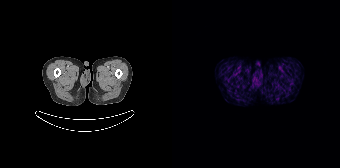
{"modality":"PSMA PET/CT","view":"axial","tracer":"[68Ga]Ga-PSMA-11","image_size":[340,168],"boxes_on":"pet_panel","coord_format":"x0,y0,x1,y1","psma_avid_lesions":false}